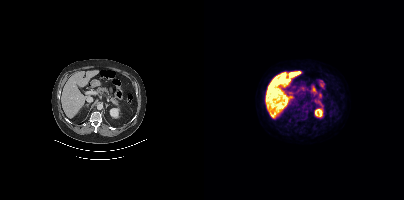
Coordinates are pixels of the whole 404×200 image, on the PET (right) panel. Small PSMA-avid focus (2 to 4 PET voxels across) near (center x, center y): (306, 111).